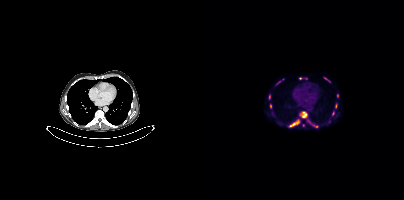
Left: CT. Right: PSMA PET, same axial level, 18F tracer. Acquired on Siemens Biograph mCT Flow 20. Slice position z = -1112 mm.
Coordinates are pixels of the whole 404×200 image, on the PET (right) panel. PSMA-avid tumor lesion bounding boxes (partial; 1 more focus not listed):
| # | x0 | y0 | x1 | y1 |
|---|---|---|---|---|
| 1 | 299 | 111 | 307 | 118 |
| 2 | 289 | 119 | 299 | 127 |
| 3 | 324 | 77 | 330 | 82 |
| 4 | 269 | 95 | 270 | 99 |
| 5 | 270 | 104 | 271 | 108 |
Small PSMA-avid foci (2 to 4 PET voxels across) near (center x, center y): (336, 105); (300, 78); (333, 113); (309, 121); (337, 95); (303, 125); (329, 121); (313, 125); (279, 81).